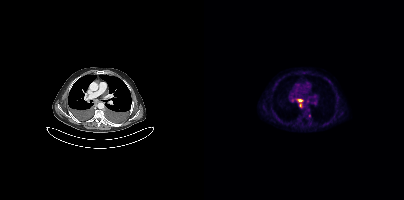
- Two-panel axial: CT | PSMA PET, 18F tracer
- slice 260 of 381
Findings: Coordinates are pixels of the whole 404×200 image, on the PET (right) panel. PSMA-avid tumor lesion bounding box (x0,y0,x1,y1): [297,99,303,107]. Small PSMA-avid foci (2 to 4 PET voxels across) near (center x, center y): (307, 101), (309, 115).